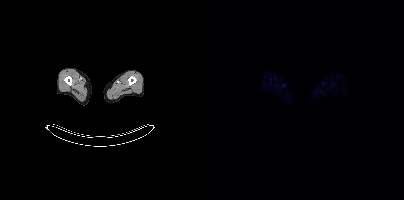
modality: PSMA PET/CT | tracer: 18F | view: axial | PET matrix: 200×200
No PSMA-avid tumor lesions on this slice.